Technique: Paired axial CT (left) and PSMA PET (right), [18F]PSMA-1007 tracer.
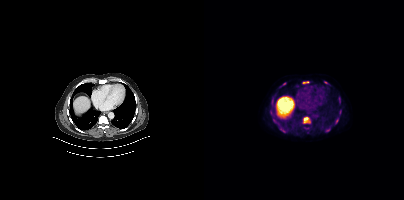
Findings: Coordinates are pixels of the whole 404×200 image, on the PET (right) panel. PSMA-avid tumor lesion bounding boxes (x1, y1, x2, y2): x1=303 y1=117 x2=310 y2=123 / x1=279 y1=127 x2=286 y2=132 / x1=270 y1=110 x2=273 y2=115 / x1=273 y1=119 x2=279 y2=125 / x1=335 y1=118 x2=338 y2=124 / x1=325 y1=128 x2=330 y2=131 / x1=271 y1=102 x2=273 y2=107 / x1=303 y1=81 x2=308 y2=83 / x1=339 y1=97 x2=340 y2=102. Small PSMA-avid foci (2 to 4 PET voxels across) near (center x, center y): (283, 83) / (325, 82) / (340, 111).